Left: CT. Right: PSMA PET, same axial level, 18F-PSMA tracer. Slice position z = -643 mm. Head region blanked for anonymization (face removed).
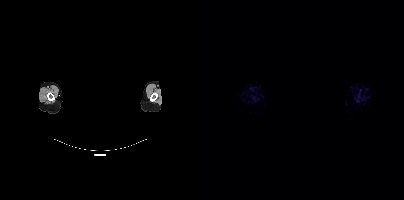
Coordinates are pixels of the whole 404×200 image, on the PET (right) panel. Small PSMA-avid focus (2 to 4 PET voxels across) near (center x, center y): (357, 100).